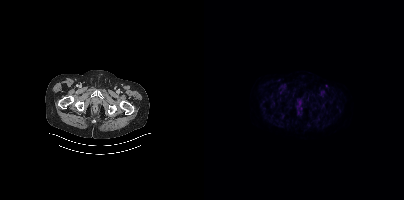
modality: PSMA PET/CT | tracer: 18F | view: axial
Negative for PSMA-avid disease on this slice.